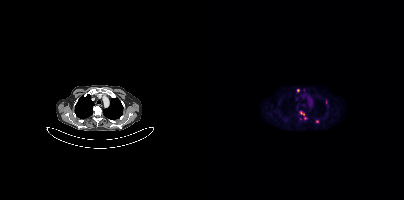
Coordinates are pixels of the whole 404×200 image, on the PET (right) panel. PSMA-avid tumor lesion bounding box (x0, y0)-(x1, y1): (300, 111)-(304, 115). Small PSMA-avid foci (2 to 4 PET voxels across) near (center x, center y): (317, 121) | (298, 90) | (326, 101) | (305, 118).